Left: CT. Right: PSMA PET, same axial level, [18F]PSMA-1007 tracer. Slice position z = -190 mm. The face region was removed for patient privacy by blanking a rectangle over the head.
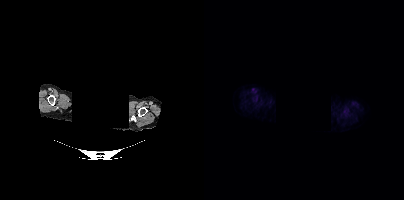
Negative for PSMA-avid disease on this slice.